Paired axial CT (left) and PSMA PET (right), [18F]PSMA-1007 tracer. PET matrix 200×200, 4.1 mm in-plane voxel size.
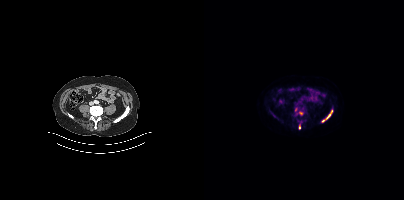
Coordinates are pixels of the whole 404×200 image, on the PET (right) panel. PSMA-avid tumor lesion bounding boxes (partial; 1 more focus not listed):
| # | x0 | y0 | x1 | y1 |
|---|---|---|---|---|
| 1 | 326 | 110 | 332 | 119 |
Small PSMA-avid foci (2 to 4 PET voxels across) near (center x, center y): (299, 127); (323, 120).